Two-panel axial: CT | PSMA PET, [18F]PSMA-1007 tracer. Slice 303 of 464.
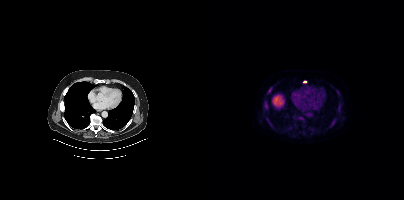
Coordinates are pixels of the whole 404×200 image, on the PET (right) panel. (showing 10 of 11 foci) PSMA-avid tumor lesion bounding boxes (x0, y0)-(x1, y1): (264, 100)-(268, 110) | (331, 118)-(337, 124) | (297, 116)-(303, 120) | (268, 87)-(272, 92) | (335, 89)-(339, 95) | (267, 120)-(270, 124). Small PSMA-avid foci (2 to 4 PET voxels across) near (center x, center y): (339, 106) | (289, 128) | (304, 81) | (285, 130).